- Two-panel axial: CT | PSMA PET, 18F-PSMA tracer
- acquired on Siemens Biograph mCT Flow 20
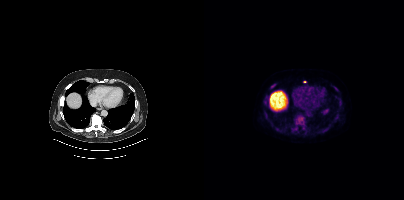
Findings: Coordinates are pixels of the whole 404×200 image, on the PET (right) panel. PSMA-avid tumor lesion bounding boxes (x1, y1, x2, y2): x1=294 y1=115 x2=304 y2=125 / x1=322 y1=127 x2=328 y2=133 / x1=292 y1=127 x2=296 y2=132 / x1=274 y1=127 x2=278 y2=131 / x1=271 y1=84 x2=275 y2=88 / x1=334 y1=87 x2=338 y2=91 / x1=303 y1=125 x2=306 y2=130. Small PSMA-avid foci (2 to 4 PET voxels across) near (center x, center y): (265, 100) / (340, 104) / (340, 100) / (304, 81) / (335, 119).